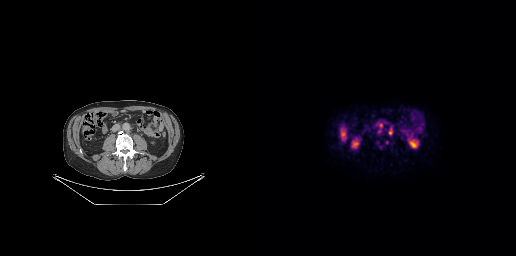
{"modality":"PSMA PET/CT","view":"axial","tracer":"[18F]PSMA-1007","image_size":[516,256],"boxes_on":"pet_panel","coord_format":"x0,y0,x1,y1","lesion_bboxes":[[389,128,392,134]],"small_foci_centers":[[381,124]]}